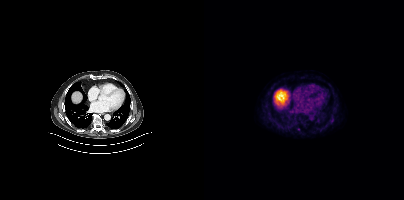
- Two-panel axial: CT | PSMA PET, 18F tracer
Findings: Coordinates are pixels of the whole 404×200 image, on the PET (right) panel. Small PSMA-avid focus (2 to 4 PET voxels across) near (center x, center y): (298, 129).